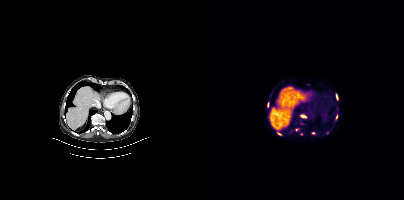
modality: PSMA PET/CT | tracer: 68Ga-PSMA | view: axial
Coordinates are pixels of the whole 404×200 image, on the PET (right) panel. (showing 10 of 11 foci) PSMA-avid tumor lesion bounding boxes (x0, y0)-(x1, y1): (301, 114)-(306, 117); (277, 132)-(281, 135); (336, 94)-(337, 99). Small PSMA-avid foci (2 to 4 PET voxels across) near (center x, center y): (296, 129); (313, 133); (327, 132); (268, 103); (336, 116); (308, 84); (301, 133).